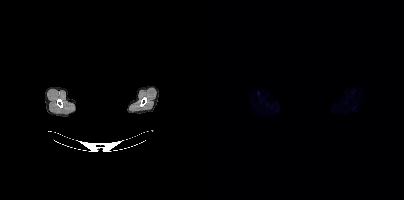
Technique: Two-panel axial: CT | PSMA PET, 18F tracer. acquired on Siemens Biograph mCT Flow 20. slice position z = -262 mm. PET matrix 200×200, 4.1 mm in-plane voxel size.
Note: Face de-identified by blanking a block of the head.
Findings: This slice has no annotated PSMA-avid lesion.